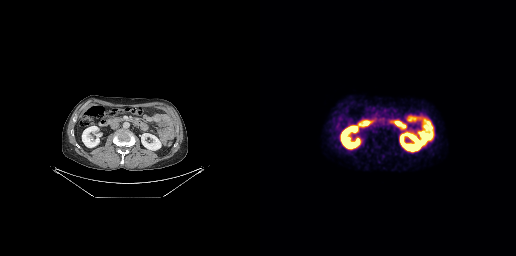
Technique: Paired axial CT (left) and PSMA PET (right), [18F]PSMA-1007 tracer. acquired on GE Discovery 690. PET matrix 256×256, 2.7 mm in-plane voxel size.
Findings: No PSMA-avid tumor lesions on this slice.